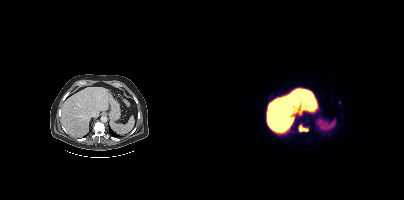
{"modality":"PSMA PET/CT","view":"axial","tracer":"[18F]PSMA-1007","image_size":[404,200],"boxes_on":"pet_panel","coord_format":"x0,y0,x1,y1","lesion_bboxes":[[298,124,308,131]],"small_foci_centers":[[339,102]]}